Technique: Left: CT. Right: PSMA PET, same axial level, 18F tracer. slice 238 of 263. PET matrix 256×256, 2.7 mm in-plane voxel size.
Note: Facial anatomy redacted by setting a rectangular region of the head to black.
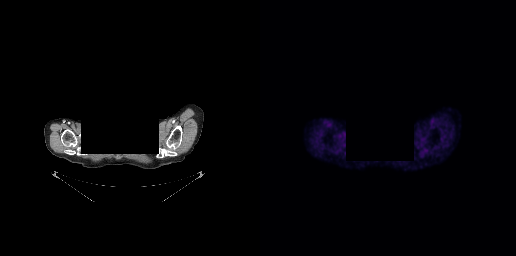
Findings: No PSMA-avid tumor lesions on this slice.